- Two-panel axial: CT | PSMA PET, 68Ga tracer
- slice position z = -980 mm
- PET matrix 200×200, 4.1 mm in-plane voxel size
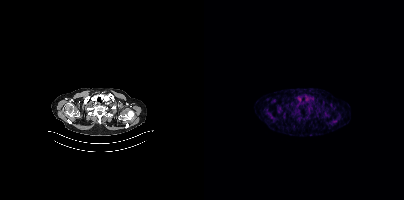
Findings: This slice has no annotated PSMA-avid lesion.